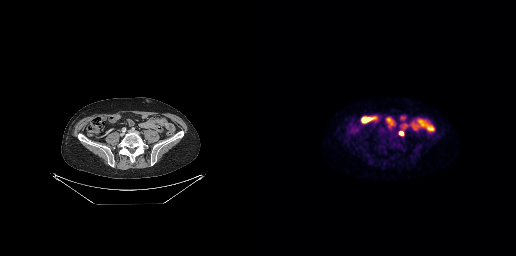
Coordinates are pixels of the whole 516×256 image, on the PET (right) panel. PSMA-avid tumor lesion bounding box (x0, y0)-(x1, y1): (399, 131)-(403, 135).